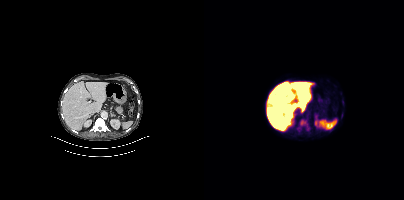
modality: PSMA PET/CT | tracer: 18F-PSMA | view: axial
Coordinates are pixels of the whole 404×200 image, on the PET (right) panel. PSMA-avid tumor lesion bounding boxes (x0, y0)-(x1, y1): (299, 120)-(309, 130) | (342, 100)-(343, 105).